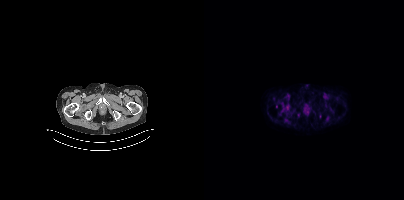
modality: PSMA PET/CT | tracer: [18F]PSMA-1007 | view: axial
Coordinates are pixels of the whole 404×200 image, on the PET (right) panel. Small PSMA-avid focus (2 to 4 PET voxels across) near (center x, center y): (276, 106).